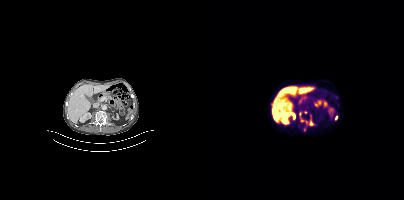
{"image_size":[404,200],"boxes_on":"pet_panel","coord_format":"x0,y0,x1,y1","lesion_bboxes":[[299,112,314,125]],"small_foci_centers":[[305,112],[336,117],[304,128]],"modality":"PSMA PET/CT","view":"axial","tracer":"18F-PSMA"}